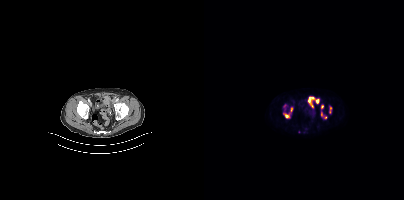
{"modality":"PSMA PET/CT","view":"axial","tracer":"18F","image_size":[404,200],"boxes_on":"pet_panel","coord_format":"x0,y0,x1,y1","partial":true,"lesion_bboxes":[[308,97,314,107],[329,106,331,112],[290,107,292,113]],"small_foci_centers":[[286,116],[317,101],[322,106],[325,117]]}